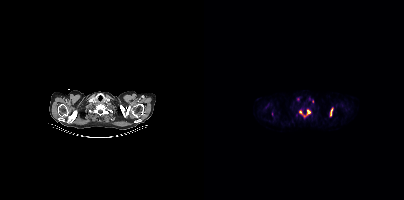
Two-panel axial: CT | PSMA PET, 18F tracer. Slice 800 of 963. PET matrix 200×200, 4.1 mm in-plane voxel size. Coordinates are pixels of the whole 404×200 image, on the PET (right) panel. PSMA-avid tumor lesion bounding boxes (x1, y1, x2, y2): x1=307 y1=109 x2=310 y2=114 | x1=330 y1=108 x2=332 y2=115 | x1=299 y1=110 x2=302 y2=114. Small PSMA-avid foci (2 to 4 PET voxels across) near (center x, center y): (272, 113) | (304, 115) | (312, 101).